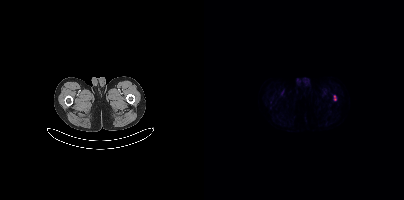
Technique: Left: CT. Right: PSMA PET, same axial level, 18F-PSMA tracer.
Findings: Coordinates are pixels of the whole 404×200 image, on the PET (right) panel. PSMA-avid tumor lesion bounding box (x1, y1, x2, y2): x1=334 y1=96 x2=335 y2=100.